Technique: Two-panel axial: CT | PSMA PET, 18F tracer. slice position z = -902 mm.
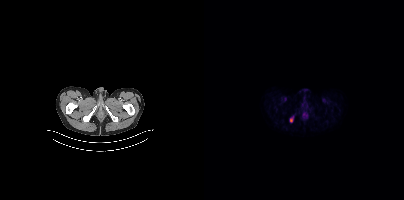
Findings: Coordinates are pixels of the whole 404×200 image, on the PET (right) panel. PSMA-avid tumor lesion bounding box (x0, y0)-(x1, y1): (290, 118)-(292, 122).